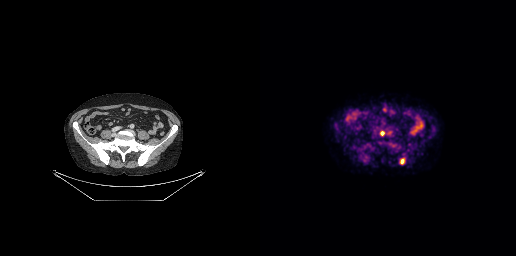
Two-panel axial: CT | PSMA PET, [18F]PSMA-1007 tracer. Slice 115 of 299.
Coordinates are pixels of the whole 516×256 image, on the PET (right) panel. PSMA-avid tumor lesion bounding boxes:
| # | x0 | y0 | x1 | y1 |
|---|---|---|---|---|
| 1 | 401 | 159 | 403 | 163 |
| 2 | 381 | 131 | 384 | 135 |